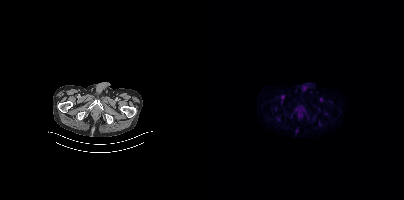
Paired axial CT (left) and PSMA PET (right), 18F-PSMA tracer. Acquired on Siemens Biograph mCT Flow 20. Slice position z = -1001 mm. No PSMA-avid tumor lesions on this slice.